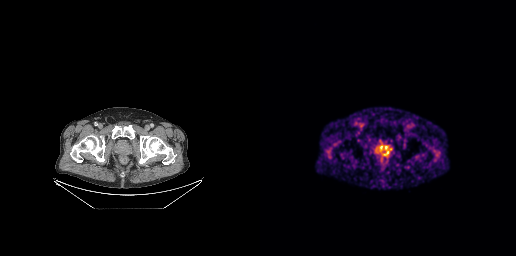
Coordinates are pixels of the whole 516×256 image, on the PET (right) panel. Small PSMA-avid focus (2 to 4 PET voxels across) near (center x, center y): (385, 147).